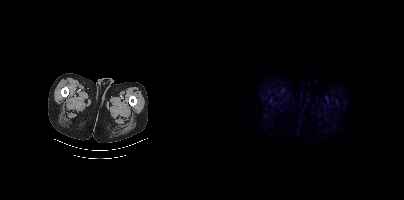
No tumor lesions annotated on this slice. Left: CT. Right: PSMA PET, same axial level, 18F tracer. Acquired on Siemens Biograph mCT Flow 20.